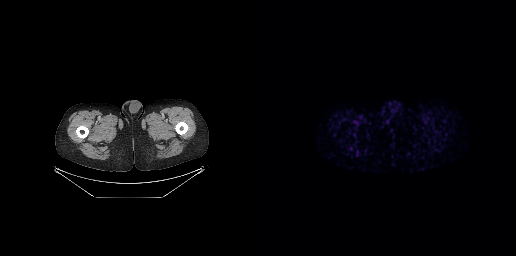
Negative for PSMA-avid disease on this slice. Paired axial CT (left) and PSMA PET (right), 68Ga tracer. Acquired on GE Discovery 690. PET matrix 256×256, 2.7 mm in-plane voxel size.